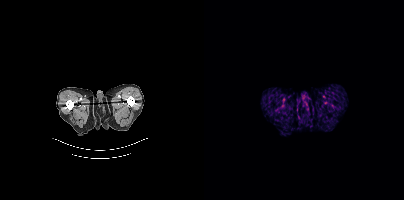
{"modality":"PSMA PET/CT","view":"axial","tracer":"18F","image_size":[404,200],"boxes_on":"pet_panel","coord_format":"x0,y0,x1,y1","psma_avid_lesions":false}